Left: CT. Right: PSMA PET, same axial level, 18F-PSMA tracer. Acquired on Siemens Biograph mCT Flow 20. Slice 162 of 421.
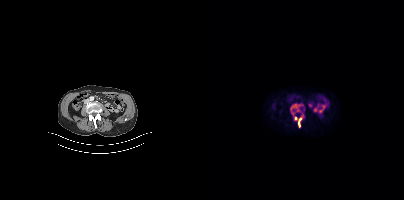
Coordinates are pixels of the whole 404×200 image, on the PET (right) panel. PSMA-avid tumor lesion bounding boxes (x0,y0,x1,y1): [294,115,303,128]; [290,104,300,111]. Small PSMA-avid focus (2 to 4 PET voxels across) near (center x, center y): (292, 113).